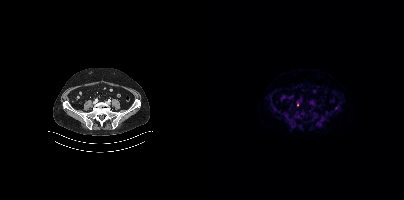
{"modality":"PSMA PET/CT","view":"axial","tracer":"18F-PSMA","image_size":[404,200],"boxes_on":"pet_panel","coord_format":"x0,y0,x1,y1","lesion_bboxes":[],"small_foci_centers":[[297,104]]}